modality: PSMA PET/CT | tracer: 18F | view: axial
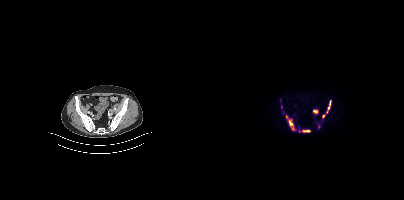
Coordinates are pixels of the whole 404×200 image, on the PET (right) panel. (showing 8 of 10 foci) PSMA-avid tumor lesion bounding boxes (x0,y0,x1,y1): [286,115,295,130] [302,130,310,132] [313,110,317,112] [329,101,331,105]. Small PSMA-avid foci (2 to 4 PET voxels across) near (center x, center y): (281, 106) (328, 108) (323, 116) (318, 126).